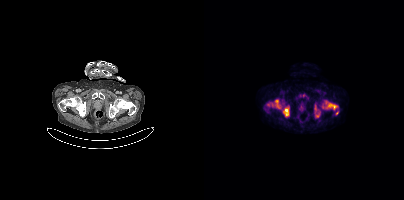
{"image_size":[404,200],"boxes_on":"pet_panel","coord_format":"x0,y0,x1,y1","partial":true,"lesion_bboxes":[[326,101,337,109],[283,108,288,115]],"small_foci_centers":[[277,101],[268,105],[337,113],[279,107],[317,115]],"modality":"PSMA PET/CT","view":"axial","tracer":"18F"}